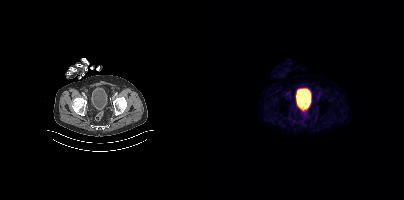
Two-panel axial: CT | PSMA PET, [68Ga]Ga-PSMA-11 tracer. Acquired on Siemens Biograph mCT Flow 20. Slice 90 of 429. No PSMA-avid tumor lesions on this slice.